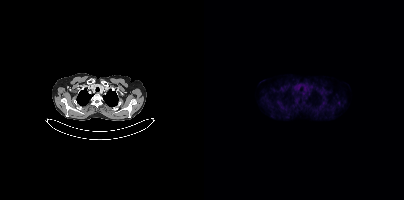
Technique: Paired axial CT (left) and PSMA PET (right), 18F tracer. PET matrix 200×200, 4.1 mm in-plane voxel size.
Findings: Negative for PSMA-avid disease on this slice.